modality: PSMA PET/CT | tracer: 68Ga-PSMA | view: axial
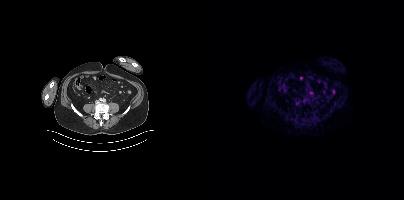
Negative for PSMA-avid disease on this slice.